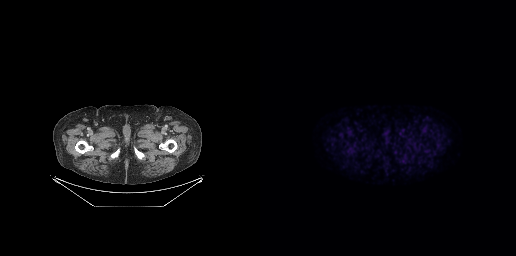
Two-panel axial: CT | PSMA PET, 18F-PSMA tracer. Negative for PSMA-avid disease on this slice.